Left: CT. Right: PSMA PET, same axial level, 18F tracer. PET matrix 256×256, 2.7 mm in-plane voxel size.
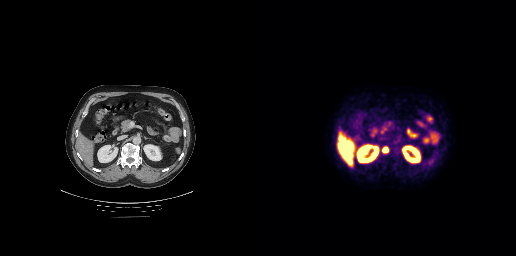
Coordinates are pixels of the whole 516×256 image, on the PET (right) panel. PSMA-avid tumor lesion bounding boxes:
| # | x0 | y0 | x1 | y1 |
|---|---|---|---|---|
| 1 | 382 | 146 | 388 | 152 |